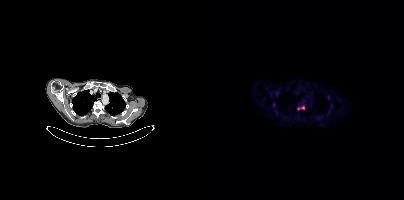
{"modality":"PSMA PET/CT","view":"axial","tracer":"18F-PSMA","image_size":[404,200],"boxes_on":"pet_panel","coord_format":"x0,y0,x1,y1","lesion_bboxes":[[297,106,304,110],[327,95,329,99]],"small_foci_centers":[[274,105],[276,94]]}